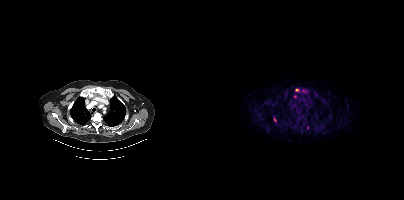
Paired axial CT (left) and PSMA PET (right), 18F tracer. Slice position z = -387 mm. PET matrix 200×200, 4.1 mm in-plane voxel size.
Coordinates are pixels of the whole 404×200 image, on the PET (right) panel. PSMA-avid tumor lesion bounding boxes:
| # | x0 | y0 | x1 | y1 |
|---|---|---|---|---|
| 1 | 274 | 118 | 276 | 122 |
Small PSMA-avid foci (2 to 4 PET voxels across) near (center x, center y): (296, 90); (295, 96).